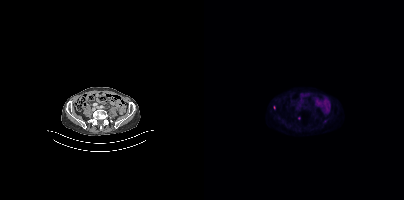
modality: PSMA PET/CT | tracer: 18F-PSMA | view: axial | PET matrix: 200×200
Coordinates are pixels of the whole 404×200 image, on the PET (right) panel. (showing 1 of 2 foci) Small PSMA-avid focus (2 to 4 PET voxels across) near (center x, center y): (325, 121).